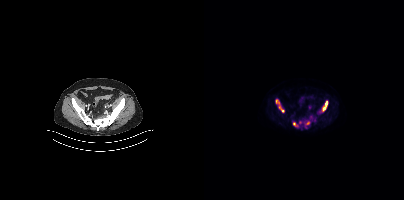
{"modality":"PSMA PET/CT","view":"axial","tracer":"[18F]PSMA-1007","image_size":[404,200],"boxes_on":"pet_panel","coord_format":"x0,y0,x1,y1","partial":true,"lesion_bboxes":[[320,100,328,112],[275,99,284,112],[293,122,297,126]],"small_foci_centers":[[307,122]]}